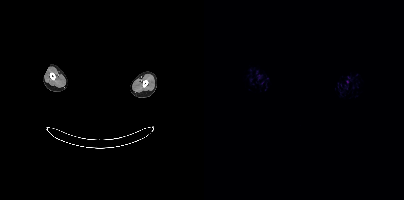
Technique: Paired axial CT (left) and PSMA PET (right), 18F-PSMA tracer. acquired on Siemens Biograph mCT Flow 20. PET matrix 200×200, 4.1 mm in-plane voxel size.
Note: The face region was removed for patient privacy by blanking a rectangle over the head.
Findings: Negative for PSMA-avid disease on this slice.